- Paired axial CT (left) and PSMA PET (right), [18F]PSMA-1007 tracer
- slice 29 of 395
- PET matrix 200×200, 4.1 mm in-plane voxel size
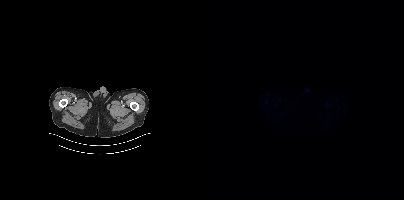
Findings: No tumor lesions annotated on this slice.